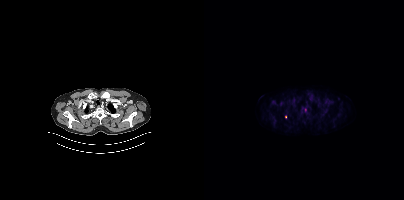
- Paired axial CT (left) and PSMA PET (right), 18F tracer
- slice 341 of 421
Findings: Coordinates are pixels of the whole 404×200 image, on the PET (right) panel. Small PSMA-avid focus (2 to 4 PET voxels across) near (center x, center y): (285, 117).